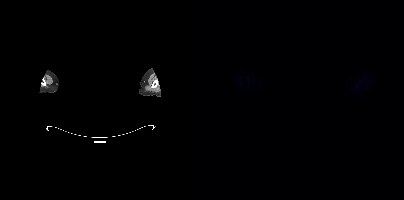
- privacy masking over the head, with the pixels inside a rectangle set to black
- Left: CT. Right: PSMA PET, same axial level, 18F tracer
- slice 435 of 446
- PET matrix 200×200, 4.1 mm in-plane voxel size
Findings: No tumor lesions annotated on this slice.